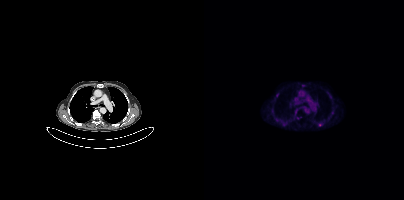
{"modality":"PSMA PET/CT","view":"axial","tracer":"18F-PSMA","image_size":[404,200],"boxes_on":"pet_panel","coord_format":"x0,y0,x1,y1","partial":true,"lesion_bboxes":[[318,123,322,126]]}